- Two-panel axial: CT | PSMA PET, [18F]PSMA-1007 tracer
- acquired on Siemens Biograph mCT Flow 20
- slice position z = -507 mm
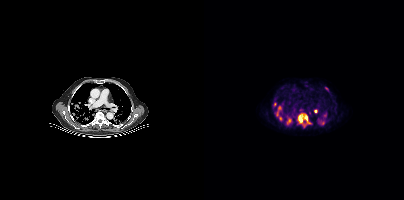
Findings: Coordinates are pixels of the whole 404×200 image, on the PET (right) panel. (showing 7 of 8 foci) PSMA-avid tumor lesion bounding boxes (x0, y0)-(x1, y1): (298, 114)-(310, 127) / (276, 106)-(281, 116). Small PSMA-avid foci (2 to 4 PET voxels across) near (center x, center y): (315, 111) / (280, 118) / (289, 120) / (275, 104) / (326, 88).